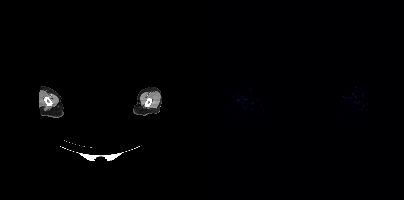
Technique: Two-panel axial: CT | PSMA PET, 18F tracer. acquired on Siemens Biograph mCT Flow 20. slice 508 of 508.
Note: An anonymization step blacked out a rectangle over the head in this scan.
Findings: No PSMA-avid tumor lesions on this slice.